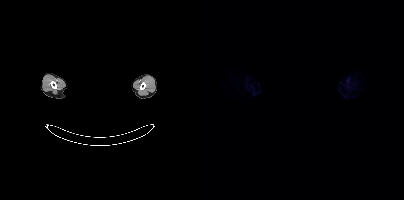
{"modality":"PSMA PET/CT","view":"axial","tracer":"[18F]PSMA-1007","image_size":[404,200],"boxes_on":"pet_panel","coord_format":"x0,y0,x1,y1","de-identification":"facial region redacted","psma_avid_lesions":false}